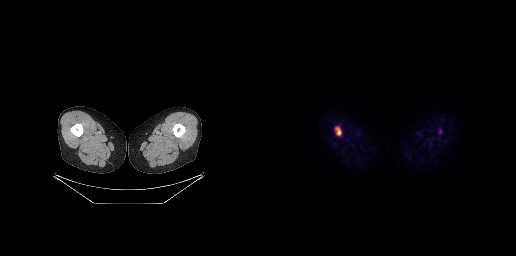
Findings: Coordinates are pixels of the whole 516×256 image, on the PET (right) panel. PSMA-avid tumor lesion bounding box (x0,y0,x1,y1): [335,127,340,135].
- Left: CT. Right: PSMA PET, same axial level, 18F-PSMA tracer
- acquired on GE Discovery 690